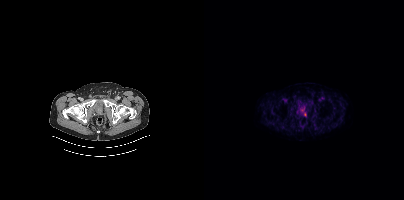
Coordinates are pixels of the whole 404×200 image, on the PET (right) panel. Small PSMA-avid focus (2 to 4 PET voxels across) near (center x, center y): (304, 114).